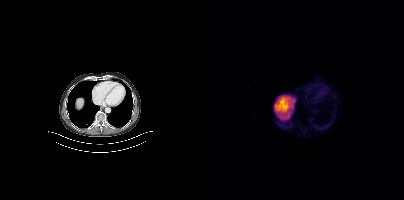
Paired axial CT (left) and PSMA PET (right), 18F tracer. Slice position z = -1100 mm. PET matrix 200×200, 4.1 mm in-plane voxel size. No tumor lesions annotated on this slice.